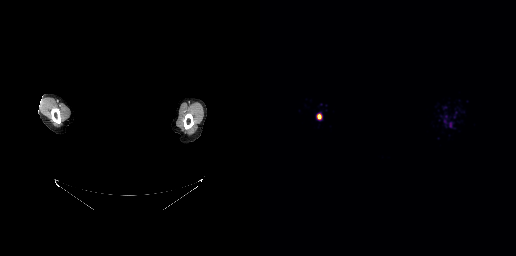
{"modality":"PSMA PET/CT","view":"axial","tracer":"68Ga","image_size":[516,256],"boxes_on":"pet_panel","coord_format":"x0,y0,x1,y1","deidentification":"head region blacked out before release","lesion_bboxes":[[317,114,321,119]]}